Technique: Two-panel axial: CT | PSMA PET, 18F tracer. slice 327 of 387. PET matrix 200×200, 4.1 mm in-plane voxel size.
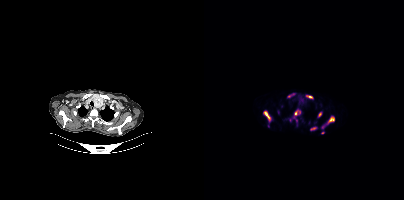
Findings: Coordinates are pixels of the whole 404×200 image, on the PET (right) panel. (showing 10 of 12 foci) PSMA-avid tumor lesion bounding boxes (x1, y1, x2, y2): x1=263 y1=110 x2=271 y2=122; x1=327 y1=116 x2=334 y2=123; x1=294 y1=109 x2=300 y2=117; x1=306 y1=95 x2=312 y2=98; x1=310 y1=127 x2=315 y2=130; x1=318 y1=112 x2=321 y2=117. Small PSMA-avid foci (2 to 4 PET voxels across) near (center x, center y): (289, 96); (322, 132); (296, 120); (322, 126).